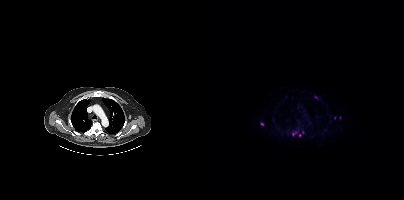
Coordinates are pixels of the whole 404×200 image, on the PET (right) panel. (showing 3 of 6 foci) PSMA-avid tumor lesion bounding box (x0, y0)-(x1, y1): (292, 132)-(296, 135). Small PSMA-avid foci (2 to 4 PET voxels across) near (center x, center y): (262, 124) | (299, 135).